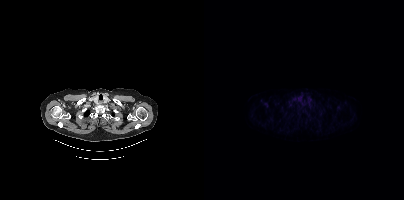
{"image_size":[404,200],"boxes_on":"pet_panel","coord_format":"x0,y0,x1,y1","psma_avid_lesions":false,"modality":"PSMA PET/CT","view":"axial","tracer":"18F-PSMA"}